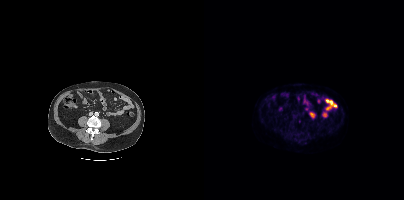
{"modality":"PSMA PET/CT","view":"axial","tracer":"18F-PSMA","image_size":[404,200],"boxes_on":"pet_panel","coord_format":"x0,y0,x1,y1","partial":true,"lesion_bboxes":[]}